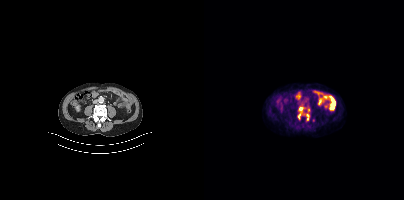
{"modality":"PSMA PET/CT","view":"axial","tracer":"18F-PSMA","image_size":[404,200],"boxes_on":"pet_panel","coord_format":"x0,y0,x1,y1","lesion_bboxes":[[298,107,303,119],[306,114,309,120]],"small_foci_centers":[[308,109]]}